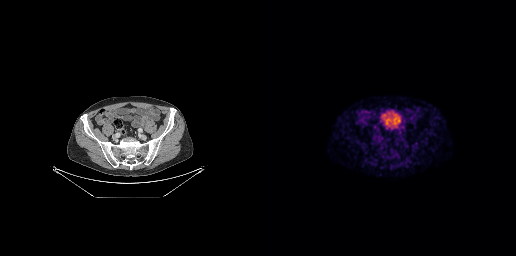
Two-panel axial: CT | PSMA PET, 68Ga-PSMA tracer. Slice 88 of 263. PET matrix 256×256, 2.7 mm in-plane voxel size. No tumor lesions annotated on this slice.